Two-panel axial: CT | PSMA PET, 18F-PSMA tracer. Acquired on Siemens Biograph mCT Flow 20.
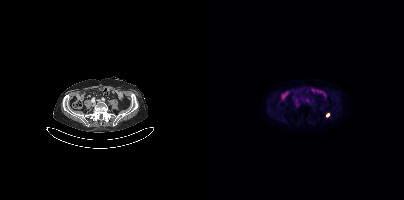
Coordinates are pixels of the whole 404×200 image, on the PET (right) panel. Small PSMA-avid focus (2 to 4 PET voxels across) near (center x, center y): (327, 115).